Two-panel axial: CT | PSMA PET, 68Ga-PSMA tracer.
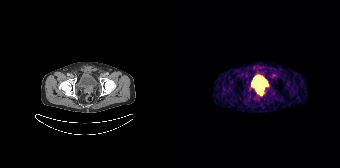
Coordinates are pixels of the whole 340×168 image, on the PET (right) panel. PSMA-avid tumor lesion bounding boxes (partial; 1 more focus not listed):
| # | x0 | y0 | x1 | y1 |
|---|---|---|---|---|
| 1 | 255 | 88 | 262 | 94 |
Small PSMA-avid focus (2 to 4 PET voxels across) near (center x, center y): (263, 87).